Left: CT. Right: PSMA PET, same axial level, [18F]PSMA-1007 tracer. Slice position z = -972 mm.
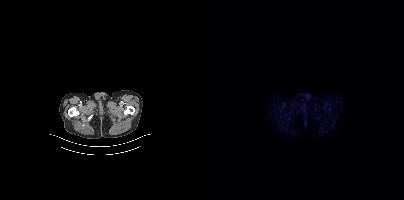
No tumor lesions annotated on this slice.